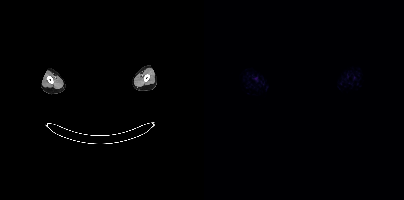
deidentification: face masked with black rectangle | modality: PSMA PET/CT | tracer: 18F | view: axial | PET matrix: 200×200
No tumor lesions annotated on this slice.